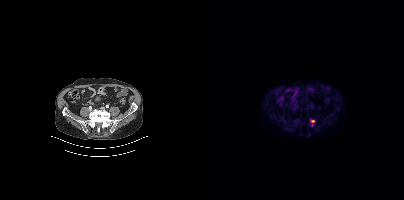
Findings: Coordinates are pixels of the whole 404×200 image, on the PET (right) panel. Small PSMA-avid focus (2 to 4 PET voxels across) near (center x, center y): (312, 121).
- Two-panel axial: CT | PSMA PET, 18F-PSMA tracer
- PET matrix 200×200, 4.1 mm in-plane voxel size